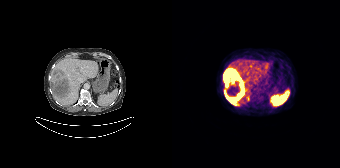
modality: PSMA PET/CT | tracer: 68Ga | view: axial
Coordinates are pixels of the whole 340×168 image, on the PET (right) panel. PSMA-avid tumor lesion bounding box (x1, y1, x2, y2): x1=224 y1=69 x2=244 y2=105. Small PSMA-avid focus (2 to 4 PET voxels across) near (center x, center y): (248, 98).